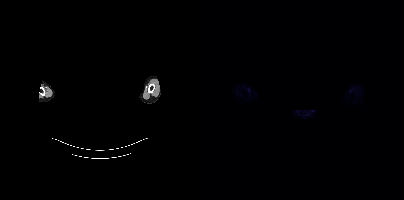
The face region was removed for patient privacy by blanking a rectangle over the head. Paired axial CT (left) and PSMA PET (right), 68Ga-PSMA tracer. Acquired on Siemens Biograph mCT Flow 20. Negative for PSMA-avid disease on this slice.